modality: PSMA PET/CT | tracer: [18F]PSMA-1007 | view: axial
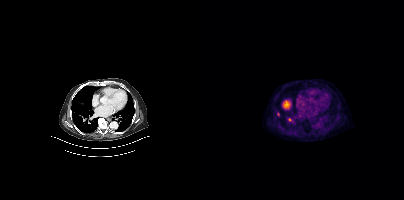
Coordinates are pixels of the whole 404×200 image, on the PET (right) panel. Small PSMA-avid foci (2 to 4 PET voxels across) near (center x, center y): (289, 119) | (278, 114).